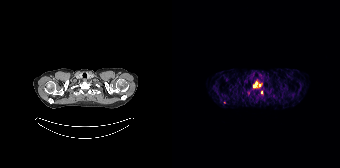
{"modality":"PSMA PET/CT","view":"axial","tracer":"68Ga-PSMA","image_size":[340,168],"boxes_on":"pet_panel","coord_format":"x0,y0,x1,y1","lesion_bboxes":[[253,81,257,87]],"small_foci_centers":[[259,85],[261,92],[224,102]]}